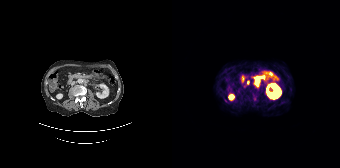
Coordinates are pixels of the whole 340×168 image, on the PET (right) panel. PSMA-avid tumor lesion bounding boxes:
| # | x0 | y0 | x1 | y1 |
|---|---|---|---|---|
| 1 | 253 | 80 | 259 | 87 |
| 2 | 247 | 80 | 249 | 84 |
Small PSMA-avid focus (2 to 4 PET voxels across) near (center x, center y): (225, 100).
Left: CT. Right: PSMA PET, same axial level, 68Ga-PSMA tracer.